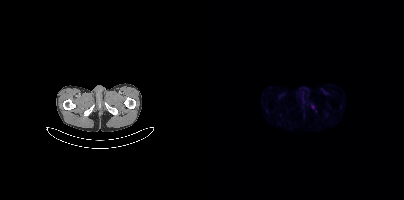
Two-panel axial: CT | PSMA PET, 68Ga-PSMA tracer. Acquired on Siemens Biograph mCT Flow 20. Slice position z = -1730 mm. Coordinates are pixels of the whole 404×200 image, on the PET (right) panel. Small PSMA-avid focus (2 to 4 PET voxels across) near (center x, center y): (312, 107).